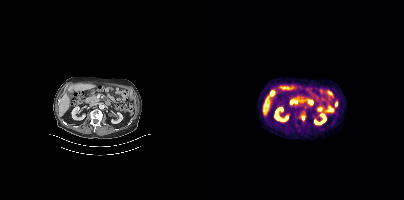
{"modality":"PSMA PET/CT","view":"axial","tracer":"18F","image_size":[404,200],"boxes_on":"pet_panel","coord_format":"x0,y0,x1,y1","lesion_bboxes":[[301,115,305,120]]}